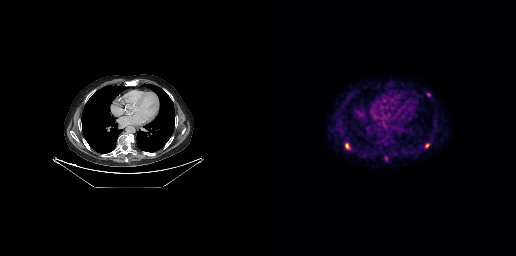
{"modality":"PSMA PET/CT","view":"axial","tracer":"18F-PSMA","image_size":[516,256],"boxes_on":"pet_panel","coord_format":"x0,y0,x1,y1","lesion_bboxes":[[345,143,349,149],[425,144,429,147]],"small_foci_centers":[[428,94]]}